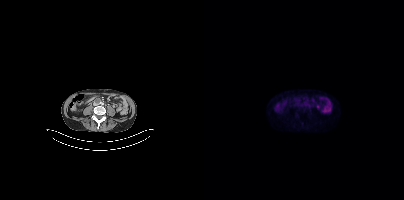
Two-panel axial: CT | PSMA PET, 18F-PSMA tracer. PET matrix 200×200, 4.1 mm in-plane voxel size. This slice has no annotated PSMA-avid lesion.